Left: CT. Right: PSMA PET, same axial level, 18F tracer. Acquired on Siemens Biograph mCT Flow 20. Slice 407 of 411. A rectangular block over the head has been blanked out for de-identification.
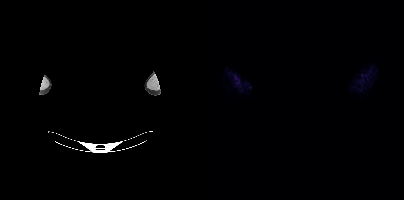
Negative for PSMA-avid disease on this slice.